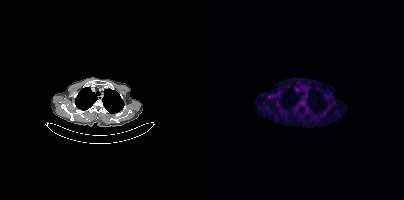
{"modality":"PSMA PET/CT","view":"axial","tracer":"18F-PSMA","image_size":[404,200],"boxes_on":"pet_panel","coord_format":"x0,y0,x1,y1","lesion_bboxes":[],"small_foci_centers":[[269,97]]}